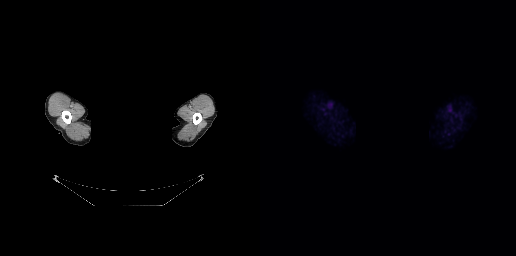
Technique: Two-panel axial: CT | PSMA PET, 18F tracer. acquired on GE Discovery 690. PET matrix 256×256, 2.7 mm in-plane voxel size.
Note: The face region was removed for patient privacy by blanking a rectangle over the head.
Findings: This slice has no annotated PSMA-avid lesion.